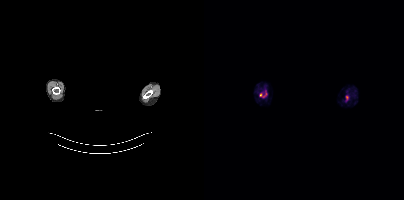
Face de-identified by blanking a block of the head.
No tumor lesions annotated on this slice.